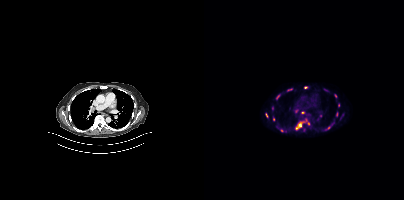
Findings: Coordinates are pixels of the whole 404×200 image, on the PET (right) panel. (showing 15 of 19 foci) PSMA-avid tumor lesion bounding boxes (x0, y0)-(x1, y1): (295, 122)-(303, 129) / (276, 94)-(280, 99) / (287, 88)-(292, 91) / (325, 126)-(330, 130) / (265, 113)-(268, 117) / (336, 112)-(338, 116). Small PSMA-avid foci (2 to 4 PET voxels across) near (center x, center y): (296, 111) / (305, 87) / (335, 95) / (338, 105) / (273, 119) / (282, 130) / (272, 107) / (302, 112) / (333, 122).
Technique: Left: CT. Right: PSMA PET, same axial level, 18F tracer. acquired on Siemens Biograph mCT Flow 20. slice 286 of 413. PET matrix 200×200, 4.1 mm in-plane voxel size.